Paired axial CT (left) and PSMA PET (right), 18F-PSMA tracer. PET matrix 200×200, 4.1 mm in-plane voxel size.
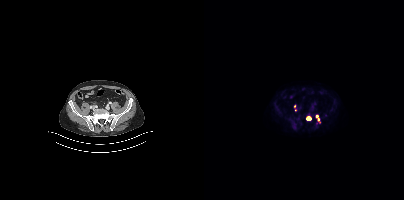
Coordinates are pixels of the whole 404×200 image, on the PET (right) panel. (showing 2 of 4 foci) PSMA-avid tumor lesion bounding box (x0, y0)-(x1, y1): (306, 117)-(311, 119). Small PSMA-avid focus (2 to 4 PET voxels across) near (center x, center y): (318, 119).